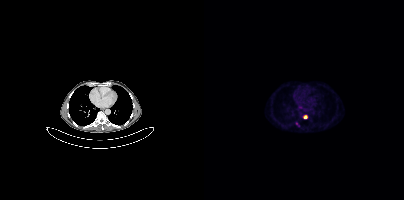
Technique: Two-panel axial: CT | PSMA PET, [68Ga]Ga-PSMA-11 tracer. PET matrix 200×200, 4.1 mm in-plane voxel size.
Findings: Coordinates are pixels of the whole 404×200 image, on the PET (right) panel. PSMA-avid tumor lesion bounding boxes (x0,y0,x1,y1): [303,115,307,118]; [296,122,299,126].